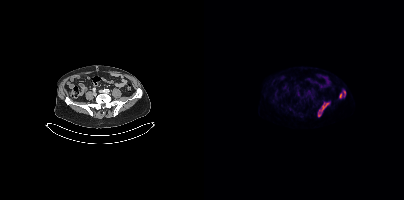
modality: PSMA PET/CT | tracer: 18F | view: axial
Coordinates are pixels of the whole 404×200 image, on the PET (right) panel. PSMA-avid tumor lesion bounding boxes (x0,y0,x1,y1): [318,102,329,116] [339,92,342,98] [343,90,345,96].